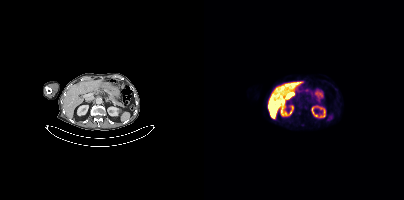
Two-panel axial: CT | PSMA PET, [18F]PSMA-1007 tracer. Acquired on Siemens Biograph mCT Flow 20. Slice 213 of 409. PET matrix 200×200, 4.1 mm in-plane voxel size. Only PSMA-avid lesion pieces thinner than 2 PET voxels on this slice (not listed).